Paired axial CT (left) and PSMA PET (right), [18F]PSMA-1007 tracer. PET matrix 200×200, 4.1 mm in-plane voxel size.
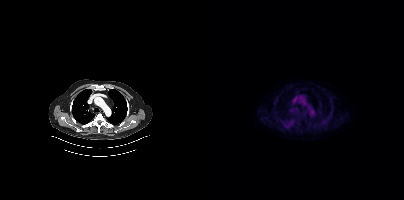
Coordinates are pixels of the whole 404×200 image, on the PET (right) panel. Small PSMA-avid focus (2 to 4 PET voxels across) near (center x, center y): (285, 126).